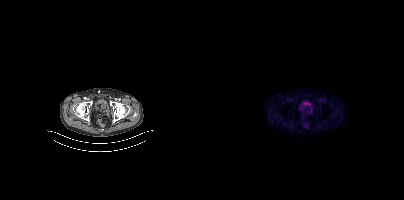
This slice has no annotated PSMA-avid lesion.